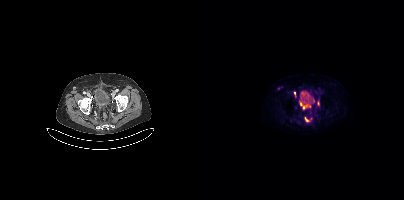
Coordinates are pixels of the whole 404×200 image, on the PET (right) panel. PSMA-avid tumor lesion bounding boxes (x0, y0)-(x1, y1): (299, 102)-(305, 109) | (305, 117)-(309, 121) | (294, 92)-(296, 96). Small PSMA-avid foci (2 to 4 PET voxels across) near (center x, center y): (318, 103) | (313, 100).
modality: PSMA PET/CT | tracer: 18F-PSMA | view: axial | PET matrix: 200×200